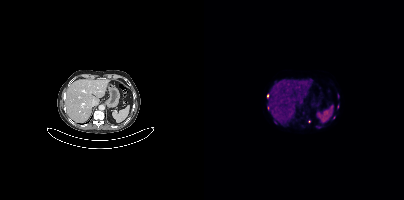
Findings: Coordinates are pixels of the whole 404×200 image, on the PET (right) panel. (showing 5 of 8 foci) Small PSMA-avid foci (2 to 4 PET voxels across) near (center x, center y): (268, 107); (319, 127); (267, 95); (333, 117); (275, 122).
- Two-panel axial: CT | PSMA PET, 68Ga-PSMA tracer
- slice position z = -1155 mm
- PET matrix 200×200, 4.1 mm in-plane voxel size